Left: CT. Right: PSMA PET, same axial level, 18F-PSMA tracer. Acquired on GE Discovery 690. Slice 145 of 299.
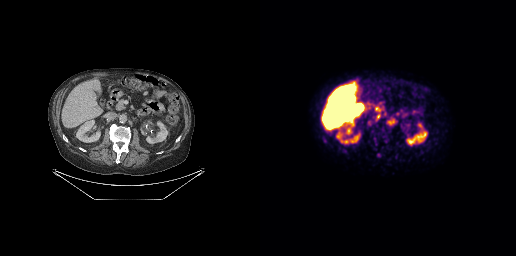
Coordinates are pixels of the whole 516×256 image, on the PET (right) panel. PSMA-avid tumor lesion bounding boxes:
| # | x0 | y0 | x1 | y1 |
|---|---|---|---|---|
| 1 | 387 | 118 | 396 | 125 |